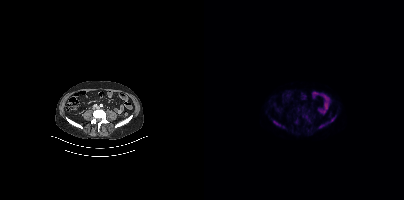
Coordinates are pixels of the whole 404×200 image, on the PET (right) panel. PSMA-avid tumor lesion bounding boxes (partial; 1 more focus not listed):
| # | x0 | y0 | x1 | y1 |
|---|---|---|---|---|
| 1 | 319 | 116 | 335 | 128 |
| 2 | 273 | 120 | 280 | 126 |
Small PSMA-avid focus (2 to 4 PET voxels across) near (center x, center y): (283, 126).
Two-panel axial: CT | PSMA PET, [18F]PSMA-1007 tracer. Acquired on Siemens Biograph mCT Flow 20. Slice 152 of 427.